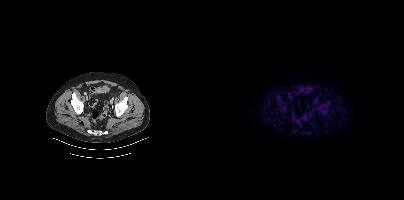
Findings: Coordinates are pixels of the whole 404×200 image, on the PET (right) panel. PSMA-avid tumor lesion bounding boxes (x1, y1, x2, y2): x1=320 y1=108 x2=326 y2=115; x1=276 y1=95 x2=280 y2=102; x1=279 y1=107 x2=286 y2=111; x1=325 y1=101 x2=329 y2=105. Small PSMA-avid foci (2 to 4 PET voxels across) near (center x, center y): (308, 132); (319, 105).
Technique: Paired axial CT (left) and PSMA PET (right), 18F tracer. acquired on Siemens Biograph mCT Flow 20. slice position z = -1339 mm. PET matrix 200×200, 4.1 mm in-plane voxel size.